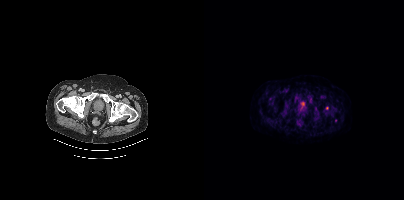
{"modality":"PSMA PET/CT","view":"axial","tracer":"[18F]PSMA-1007","image_size":[404,200],"boxes_on":"pet_panel","coord_format":"x0,y0,x1,y1","partial":true,"lesion_bboxes":[],"small_foci_centers":[[326,108]]}